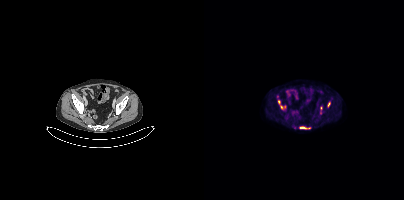
Findings: Coordinates are pixels of the whole 404×200 image, on the PET (right) panel. PSMA-avid tumor lesion bounding boxes (x0, y0)-(x1, y1): (278, 100)-(285, 109); (300, 126)-(310, 128); (327, 102)-(330, 107); (320, 106)-(322, 110). Small PSMA-avid focus (2 to 4 PET voxels across) near (center x, center y): (320, 112).
Technique: Two-panel axial: CT | PSMA PET, [18F]PSMA-1007 tracer. acquired on Siemens Biograph mCT Flow 20. PET matrix 200×200, 4.1 mm in-plane voxel size.